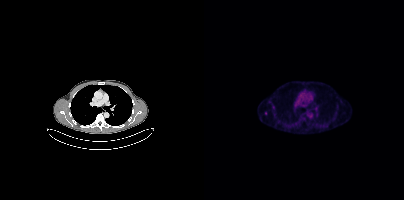
Two-panel axial: CT | PSMA PET, [18F]PSMA-1007 tracer. PET matrix 200×200, 4.1 mm in-plane voxel size.
Coordinates are pixels of the whole 404×200 image, on the PET (right) panel. PSMA-avid tumor lesion bounding boxes:
| # | x0 | y0 | x1 | y1 |
|---|---|---|---|---|
| 1 | 264 | 111 | 267 | 115 |
Small PSMA-avid focus (2 to 4 PET voxels across) near (center x, center y): (337, 108).